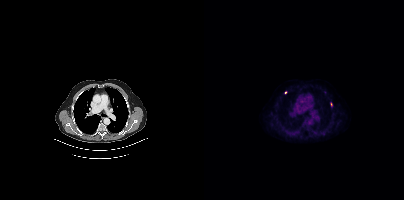
Coordinates are pixels of the whole 404×200 image, on the PET (right) panel. (showing 1 of 2 foci) Small PSMA-avid focus (2 to 4 PET voxels across) near (center x, center y): (285, 92). Paired axial CT (left) and PSMA PET (right), 18F tracer. Slice 296 of 401.